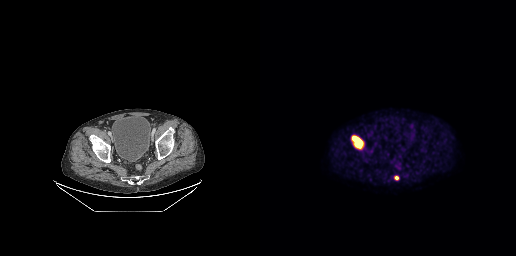
Coordinates are pixels of the whole 516×256 image, on the PET (right) panel. PSMA-avid tumor lesion bounding boxes (x0, y0)-(x1, y1): (353, 136)-(363, 148); (394, 176)-(398, 179).